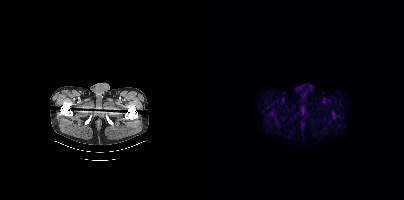
This slice has no annotated PSMA-avid lesion.